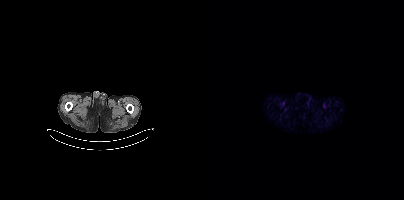
This slice has no annotated PSMA-avid lesion. Left: CT. Right: PSMA PET, same axial level, 18F-PSMA tracer.